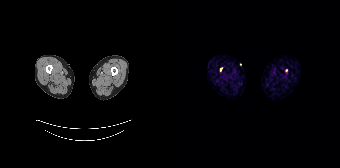
Coordinates are pixels of the whole 340×168 image, on the PET (right) panel. Small PSMA-avid foci (2 to 4 PET voxels across) near (center x, center y): (220, 69) / (286, 70). Left: CT. Right: PSMA PET, same axial level, 68Ga-PSMA tracer. PET matrix 168×168, 4.1 mm in-plane voxel size.